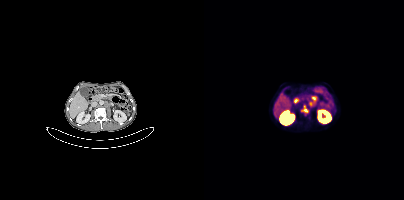
- Left: CT. Right: PSMA PET, same axial level, [68Ga]Ga-PSMA-11 tracer
- slice position z = -1436 mm
- PET matrix 200×200, 4.1 mm in-plane voxel size
Findings: Coordinates are pixels of the whole 404×200 image, on the PET (right) panel. PSMA-avid tumor lesion bounding boxes (x0, y0)-(x1, y1): (301, 107)-(308, 114); (311, 96)-(316, 102). Small PSMA-avid focus (2 to 4 PET voxels across) near (center x, center y): (310, 103).